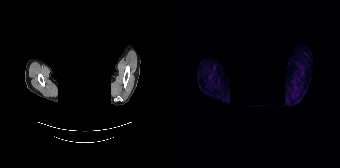
{"modality":"PSMA PET/CT","view":"axial","tracer":"68Ga","image_size":[340,168],"boxes_on":"pet_panel","coord_format":"x0,y0,x1,y1","psma_avid_lesions":false,"deidentification":"face masked with black rectangle"}